Technique: Left: CT. Right: PSMA PET, same axial level, 18F-PSMA tracer. acquired on Siemens Biograph mCT Flow 20. slice 224 of 409.
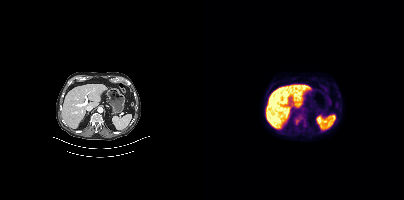
Findings: Coordinates are pixels of the whole 404×200 image, on the PET (right) panel. PSMA-avid tumor lesion bounding box (x0,y0,x1,y1): [294,119,299,124].